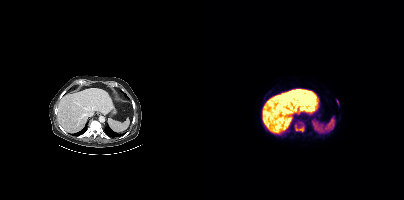
{"modality":"PSMA PET/CT","view":"axial","tracer":"18F-PSMA","image_size":[404,200],"boxes_on":"pet_panel","coord_format":"x0,y0,x1,y1","lesion_bboxes":[[294,121,304,132]],"small_foci_centers":[[337,101]]}